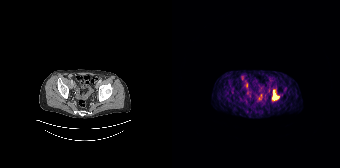
Paired axial CT (left) and PSMA PET (right), 68Ga-PSMA tracer. Acquired on Siemens Biograph 64-4R TruePoint. Coordinates are pixels of the whole 340×168 image, on the PET (right) panel. PSMA-avid tumor lesion bounding box (x0,y0,x1,y1): [273,90,277,98].